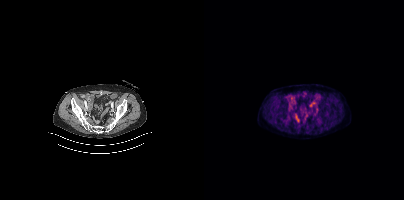
Findings: This slice has no annotated PSMA-avid lesion.
Technique: Left: CT. Right: PSMA PET, same axial level, [18F]PSMA-1007 tracer. slice 98 of 409. PET matrix 200×200, 4.1 mm in-plane voxel size.